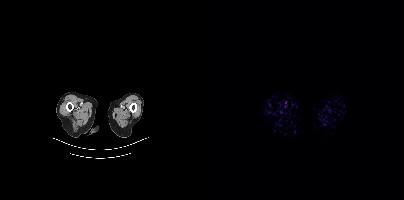
Negative for PSMA-avid disease on this slice.
modality: PSMA PET/CT | tracer: [68Ga]Ga-PSMA-11 | view: axial